modality: PSMA PET/CT | tracer: 18F-PSMA | view: axial | PET matrix: 168×168
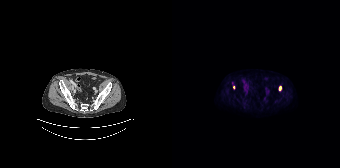
Coordinates are pixels of the whole 340×168 image, on the PET (right) panel. PSMA-avid tumor lesion bounding box (x1, y1, x2, y2): x1=279 y1=86 x2=281 y2=90. Small PSMA-avid focus (2 to 4 PET voxels across) near (center x, center y): (233, 87).